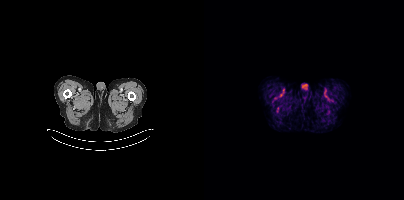
This slice has no annotated PSMA-avid lesion.